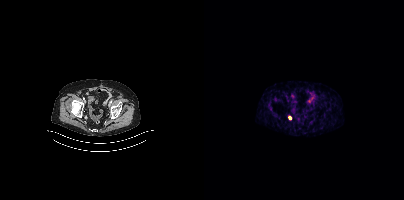
- Paired axial CT (left) and PSMA PET (right), 68Ga tracer
- PET matrix 200×200, 4.1 mm in-plane voxel size
Findings: Coordinates are pixels of the whole 404×200 image, on the PET (right) panel. Small PSMA-avid focus (2 to 4 PET voxels across) near (center x, center y): (290, 118).